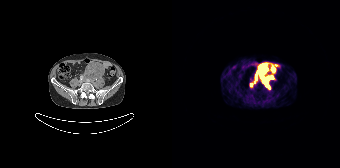
Coordinates are pixels of the whole 340×168 image, on the PET (right) panel. PSMA-avid tumor lesion bounding boxes (x0,y0,x1,y1): [255,63,273,88] [271,68,275,72]. Small PSMA-avid foci (2 to 4 PET voxels across) near (center x, center y): (251, 85) (254, 81). Two-panel axial: CT | PSMA PET, [68Ga]Ga-PSMA-11 tracer. Slice 54 of 165.